Technique: Left: CT. Right: PSMA PET, same axial level, [18F]PSMA-1007 tracer. slice position z = -1470 mm. PET matrix 200×200, 4.1 mm in-plane voxel size.
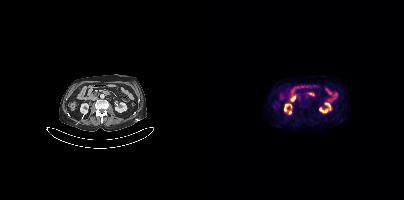
Findings: No tumor lesions annotated on this slice.